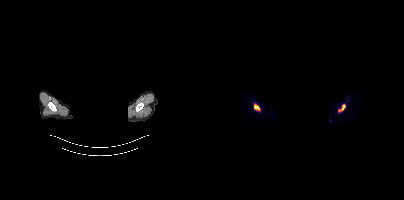
Privacy masking over the head, with the pixels inside a rectangle set to black. Left: CT. Right: PSMA PET, same axial level, 68Ga tracer. Acquired on Siemens Biograph mCT Flow 20. PET matrix 200×200, 4.1 mm in-plane voxel size.
Coordinates are pixels of the whole 404×200 image, on the PET (right) panel. PSMA-avid tumor lesion bounding boxes:
| # | x0 | y0 | x1 | y1 |
|---|---|---|---|---|
| 1 | 338 | 104 | 345 | 112 |
| 2 | 254 | 105 | 260 | 110 |